modality: PSMA PET/CT | tracer: 18F-PSMA | view: axial
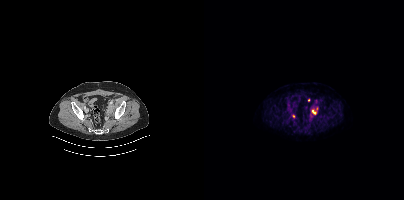
Coordinates are pixels of the whole 404×200 image, on the PET (right) panel. PSMA-avid tumor lesion bounding box (x1, y1, x2, y2): x1=311 y1=109 x2=316 y2=114. Small PSMA-avid foci (2 to 4 PET voxels across) near (center x, center y): (293, 116); (316, 108).